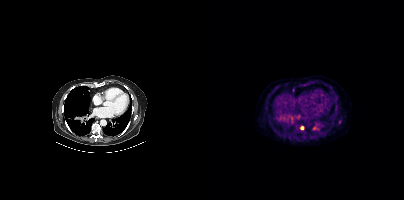
modality: PSMA PET/CT | tracer: 18F | view: axial
Coordinates are pixels of the whole 404×200 image, on the PET (right) panel. PSMA-avid tumor lesion bounding box (x1, y1, x2, y2): x1=312 y1=126 x2=316 y2=129. Small PSMA-avid foci (2 to 4 PET voxels across) near (center x, center y): (301, 127) | (340, 121).